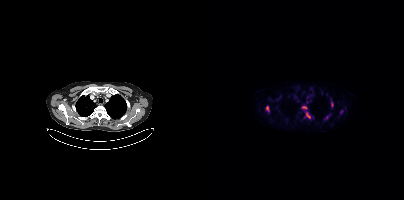
- Left: CT. Right: PSMA PET, same axial level, 18F tracer
- slice position z = -468 mm
- PET matrix 200×200, 4.1 mm in-plane voxel size
Findings: Coordinates are pixels of the whole 404×200 image, on the PET (right) panel. PSMA-avid tumor lesion bounding boxes (x1, y1, x2, y2): x1=306 y1=112 x2=310 y2=118 / x1=266 y1=106 x2=269 y2=111 / x1=302 y1=106 x2=306 y2=108 / x1=331 y1=102 x2=333 y2=106. Small PSMA-avid foci (2 to 4 PET voxels across) near (center x, center y): (341, 111) / (326, 117).